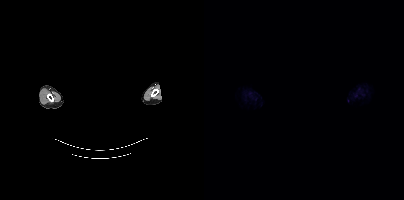
- Two-panel axial: CT | PSMA PET, 18F tracer
- slice 442 of 452
- PET matrix 200×200, 4.1 mm in-plane voxel size
- facial anatomy redacted by setting a rectangular region of the head to black
Findings: This slice has no annotated PSMA-avid lesion.